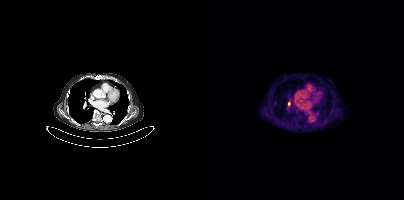
Coordinates are pixels of the whole 404×200 image, on the PET (right) panel. Small PSMA-avid focus (2 to 4 PET voxels across) near (center x, center y): (288, 103).